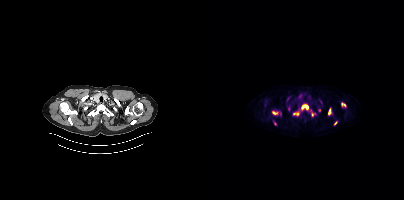
Coordinates are pixels of the whole 404×200 image, on the PET (right) panel. PSMA-avid tumor lesion bounding boxes (x0,y0,x1,y1): [302,105,308,109]; [293,112,299,115]; [272,111,277,114]; [328,108,330,114]; [341,103,345,106]. Small PSMA-avid foci (2 to 4 PET voxels across) near (center x, center y): (319, 110); (312, 114); (335, 123); (275, 123).